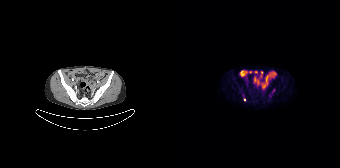
{"modality":"PSMA PET/CT","view":"axial","tracer":"[18F]PSMA-1007","image_size":[340,168],"boxes_on":"pet_panel","coord_format":"x0,y0,x1,y1","lesion_bboxes":[[269,88,275,97]],"small_foci_centers":[[244,99]]}